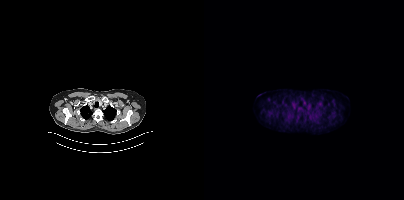
Paired axial CT (left) and PSMA PET (right), 18F-PSMA tracer. Slice 330 of 409. Negative for PSMA-avid disease on this slice.